Left: CT. Right: PSMA PET, same axial level, [18F]PSMA-1007 tracer. Slice 150 of 454.
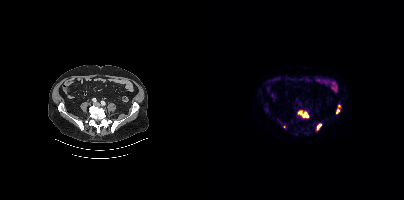
Coordinates are pixels of the whole 404×200 image, on the PET (right) panel. PSMA-avid tumor lesion bounding boxes (x0, y0)-(x1, y1): (298, 111)-(308, 117) | (336, 104)-(340, 113) | (316, 124)-(321, 129). Small PSMA-avid focus (2 to 4 PET voxels across) near (center x, center y): (284, 126).